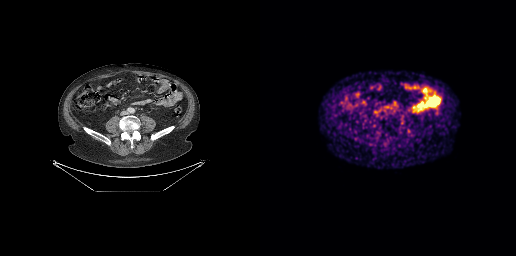
This slice has no annotated PSMA-avid lesion. Paired axial CT (left) and PSMA PET (right), 68Ga tracer. Slice 97 of 263. PET matrix 256×256, 2.7 mm in-plane voxel size.